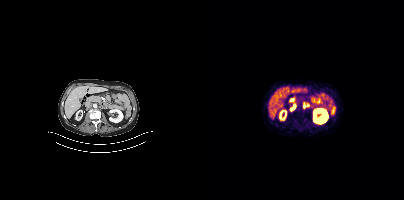
Coordinates are pixels of the whole 404×200 image, on the PET (right) panel. PSMA-avid tumor lesion bounding boxes (x0, y0)-(x1, y1): (290, 105)-(295, 110) | (303, 104)-(305, 108). Paired axial CT (left) and PSMA PET (right), 68Ga tracer.